- Two-panel axial: CT | PSMA PET, 18F-PSMA tracer
- slice 192 of 405
- PET matrix 200×200, 4.1 mm in-plane voxel size
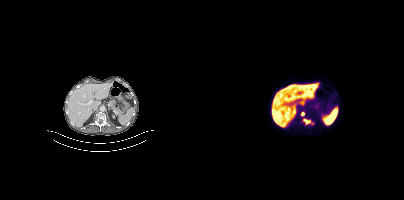
Findings: Coordinates are pixels of the whole 404×200 image, on the PET (right) panel. PSMA-avid tumor lesion bounding box (x1, y1, x2, y2): x1=304 y1=119 x2=310 y2=123. Small PSMA-avid foci (2 to 4 PET voxels across) near (center x, center y): (302, 113) / (312, 123).